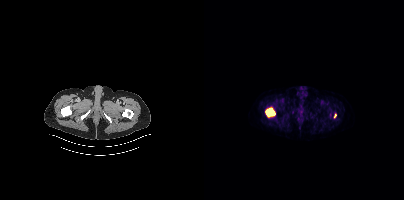
{"modality":"PSMA PET/CT","view":"axial","tracer":"18F","image_size":[404,200],"boxes_on":"pet_panel","coord_format":"x0,y0,x1,y1","lesion_bboxes":[[265,108,275,116]],"small_foci_centers":[[335,115]]}